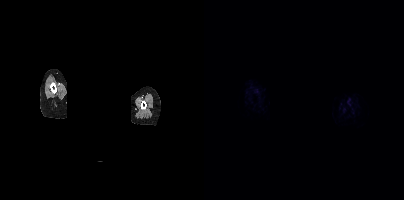
Findings: Negative for PSMA-avid disease on this slice.
- Paired axial CT (left) and PSMA PET (right), [68Ga]Ga-PSMA-11 tracer
- slice 404 of 444
- PET matrix 200×200, 4.1 mm in-plane voxel size
- facial anatomy redacted by setting a rectangular region of the head to black